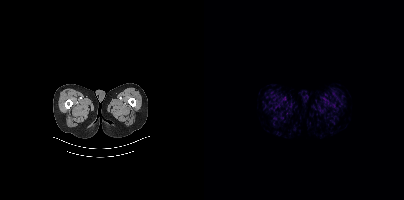
{"modality":"PSMA PET/CT","view":"axial","tracer":"18F","image_size":[404,200],"boxes_on":"pet_panel","coord_format":"x0,y0,x1,y1","psma_avid_lesions":false}